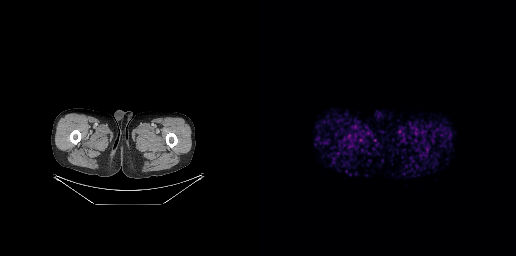
- Two-panel axial: CT | PSMA PET, 68Ga tracer
- acquired on GE Discovery 690
- slice position z = -1038 mm
Findings: This slice has no annotated PSMA-avid lesion.